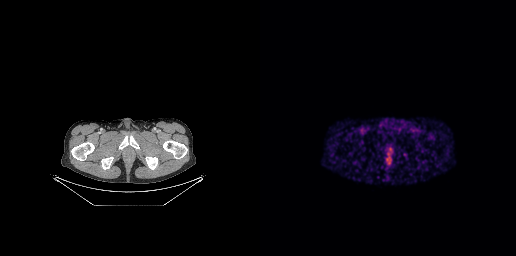
Coordinates are pixels of the whole 516×256 image, on the PET (right) panel. Small PSMA-avid focus (2 to 4 PET voxels across) near (center x, center y): (389, 149).